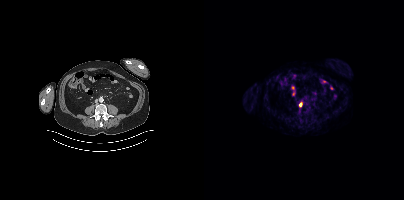
{"image_size":[404,200],"boxes_on":"pet_panel","coord_format":"x0,y0,x1,y1","lesion_bboxes":[],"small_foci_centers":[[300,104]],"modality":"PSMA PET/CT","view":"axial","tracer":"68Ga-PSMA"}